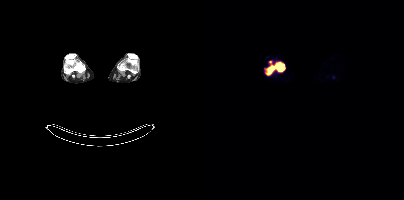
{"modality":"PSMA PET/CT","view":"axial","tracer":"[18F]PSMA-1007","image_size":[404,200],"boxes_on":"pet_panel","coord_format":"x0,y0,x1,y1","lesion_bboxes":[[265,61,285,74]]}